Two-panel axial: CT | PSMA PET, 18F tracer. Slice 55 of 401.
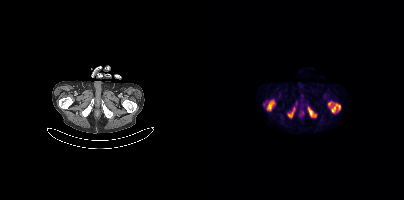
Coordinates are pixels of the whole 404×200 image, on the PET (right) panel. PSMA-avid tumor lesion bounding boxes (x0, y0)-(x1, y1): (328, 101)-(340, 113); (267, 100)-(274, 110); (308, 107)-(316, 117); (288, 108)-(294, 117).